Technique: Two-panel axial: CT | PSMA PET, [68Ga]Ga-PSMA-11 tracer. acquired on GE Discovery 690. slice position z = -709 mm. PET matrix 256×256, 2.7 mm in-plane voxel size.
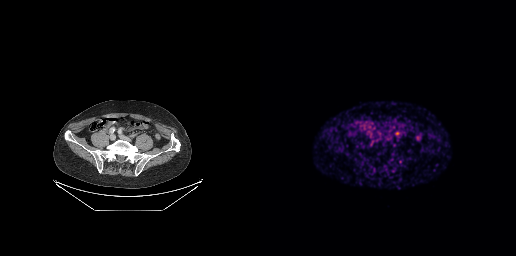
Findings: No tumor lesions annotated on this slice.